Left: CT. Right: PSMA PET, same axial level, 18F-PSMA tracer. Acquired on Siemens Biograph mCT Flow 20. PET matrix 200×200, 4.1 mm in-plane voxel size. A rectangle over the head was blacked out to remove identifiable facial features.
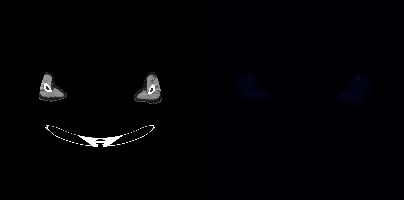
No tumor lesions annotated on this slice.